Left: CT. Right: PSMA PET, same axial level, [18F]PSMA-1007 tracer. Acquired on Siemens Biograph mCT Flow 20. Slice 218 of 407. PET matrix 200×200, 4.1 mm in-plane voxel size.
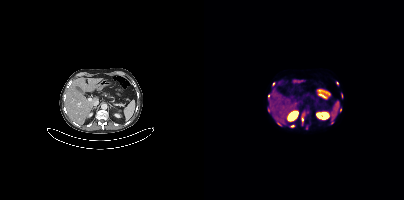
Coordinates are pixels of the whole 404×200 image, on the PET (right) panel. PSMA-avid tumor lesion bounding boxes:
| # | x0 | y0 | x1 | y1 |
|---|---|---|---|---|
| 1 | 277 | 122 | 281 | 125 |
Small PSMA-avid foci (2 to 4 PET voxels across) near (center x, center y): (269, 96); (304, 114); (302, 118); (292, 126); (332, 122); (340, 109); (268, 110); (337, 82); (273, 83); (341, 93); (306, 127).